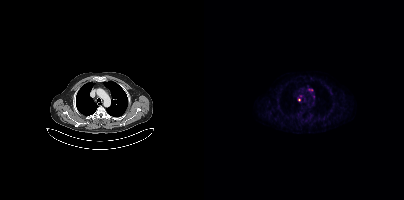
Coordinates are pixels of the whole 404×200 image, on the PET (right) panel. PSMA-avid tumor lesion bounding box (x0,y0,x1,y1): [308,88,312,91]. Small PSMA-avid foci (2 to 4 PET voxels across) near (center x, center y): (300, 96), (299, 99).